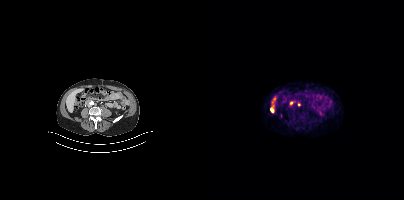
Coordinates are pixels of the whole 404×200 image, on the PET (right) panel. Small PSMA-avid foci (2 to 4 PET voxels across) near (center x, center y): (291, 102), (272, 110), (298, 104).